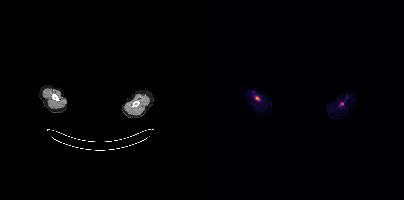
- an anonymization step blacked out a rectangle over the head in this scan
- Two-panel axial: CT | PSMA PET, 18F tracer
- acquired on Siemens Biograph mCT Flow 20
- PET matrix 200×200, 4.1 mm in-plane voxel size
Findings: Coordinates are pixels of the whole 404×200 image, on the PET (right) panel. Small PSMA-avid focus (2 to 4 PET voxels across) near (center x, center y): (257, 98).